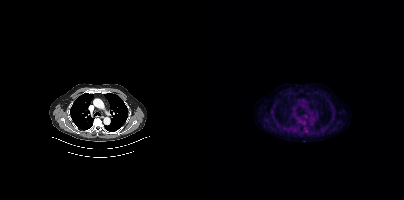
Findings: Coordinates are pixels of the whole 404×200 image, on the PET (right) panel. Small PSMA-avid focus (2 to 4 PET voxels across) near (center x, center y): (306, 131).
- Left: CT. Right: PSMA PET, same axial level, [18F]PSMA-1007 tracer
- acquired on Siemens Biograph mCT Flow 20
- slice 306 of 409